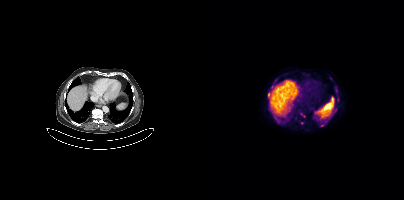
Coordinates are pixels of the whole 404×200 image, on the PET (right) panel. (showing 4 of 5 foci) Small PSMA-avid foci (2 to 4 PET voxels across) near (center x, center y): (322, 125); (268, 94); (285, 79); (301, 122).